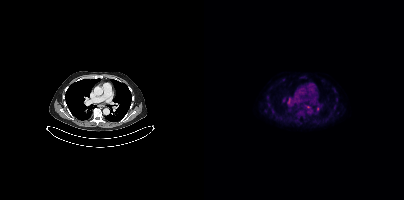
Coordinates are pixels of the whole 404×200 image, on the PET (right) panel. PSMA-avid tumor lesion bounding box (x1, y1, x2, y2): x1=306 y1=106 x2=310 y2=108. Small PSMA-avid foci (2 to 4 PET voxels across) near (center x, center y): (317, 108) / (289, 100).